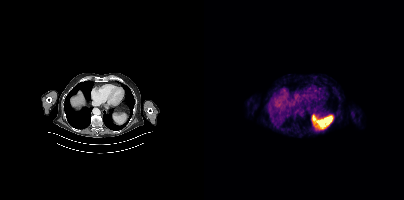
Negative for PSMA-avid disease on this slice.
modality: PSMA PET/CT | tracer: [18F]PSMA-1007 | view: axial